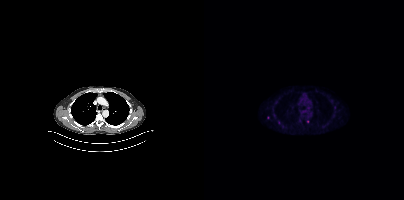
Technique: Left: CT. Right: PSMA PET, same axial level, 18F-PSMA tracer. acquired on Siemens Biograph mCT Flow 20. slice position z = -414 mm.
Findings: Coordinates are pixels of the whole 404×200 image, on the PET (right) panel. Small PSMA-avid foci (2 to 4 PET voxels across) near (center x, center y): (268, 117) | (334, 107) | (307, 121).